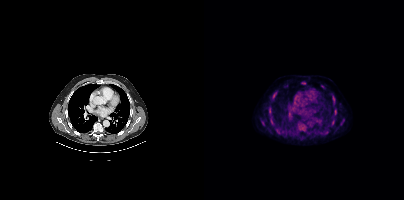
{"modality":"PSMA PET/CT","view":"axial","tracer":"18F","image_size":[404,200],"boxes_on":"pet_panel","coord_format":"x0,y0,x1,y1","lesion_bboxes":[[301,82,305,84],[340,120,344,124]],"small_foci_centers":[[274,93],[333,97],[335,111],[273,123],[269,111],[332,122],[262,122]]}